- Left: CT. Right: PSMA PET, same axial level, [18F]PSMA-1007 tracer
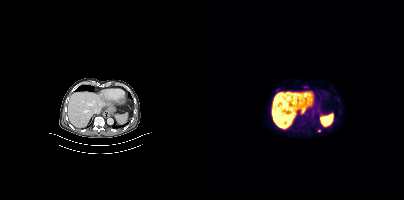
Findings: Coordinates are pixels of the whole 404×200 image, on the PET (right) panel. Small PSMA-avid focus (2 to 4 PET voxels across) near (center x, center y): (319, 130).